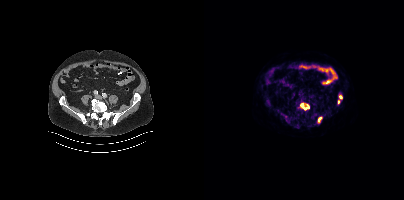
Coordinates are pixels of the whole 404×200 image, on the PET (right) panel. (showing 4 of 5 foci) PSMA-avid tumor lesion bounding boxes (x0,y0,x1,y1): [301,104,306,109] [318,118,321,122]. Small PSMA-avid foci (2 to 4 PET voxels across) near (center x, center y): (340, 97) (338, 102).